- Two-panel axial: CT | PSMA PET, [18F]PSMA-1007 tracer
- slice position z = -412 mm
- PET matrix 200×200, 4.1 mm in-plane voxel size
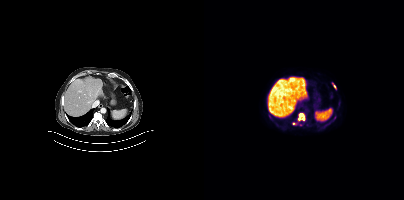
Findings: Coordinates are pixels of the whole 404×200 image, on the PET (right) panel. PSMA-avid tumor lesion bounding box (x0, y0)-(x1, y1): (298, 113)-(305, 120). Small PSMA-avid foci (2 to 4 PET voxels across) near (center x, center y): (334, 86) | (293, 123).